modality: PSMA PET/CT | tracer: 18F | view: axial | PET matrix: 200×200
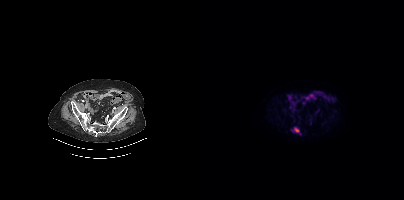
Coordinates are pixels of the whole 404×200 image, on the PET (right) panel. (showing 1 of 2 foci) PSMA-avid tumor lesion bounding box (x1, y1, x2, y2): x1=292 y1=127 x2=299 y2=132.